modality: PSMA PET/CT | tracer: [18F]PSMA-1007 | view: axial
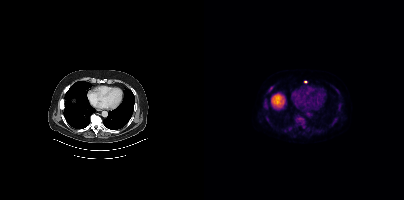
Coordinates are pixels of the whole 404×200 image, on the PET (right) panel. (showing 11 of 12 foci) PSMA-avid tumor lesion bounding boxes (x0,y0,x1,y1): [295,116,305,128]; [264,100,268,109]; [332,118,337,124]; [269,86,273,91]; [334,87,339,93]; [338,103,341,108]; [288,126,291,130]. Small PSMA-avid foci (2 to 4 PET voxels across) near (center x, center y): (285, 130); (269, 122); (325, 130); (305, 81).